- Paired axial CT (left) and PSMA PET (right), 18F tracer
- PET matrix 200×200, 4.1 mm in-plane voxel size
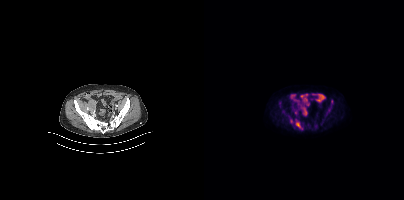
Findings: Coordinates are pixels of the whole 404×200 image, on the PET (right) panel. (showing 3 of 4 foci) PSMA-avid tumor lesion bounding boxes (x0,y0,x1,y1): [295,119,302,129]; [289,117,292,121]; [331,100,333,104].